Technique: Two-panel axial: CT | PSMA PET, 18F-PSMA tracer. slice position z = -250 mm. PET matrix 200×200, 4.1 mm in-plane voxel size.
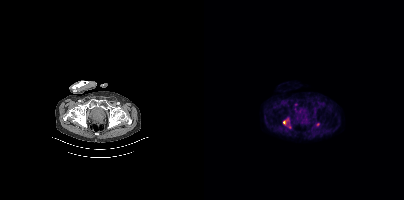
Findings: Coordinates are pixels of the whole 404×200 image, on the PET (right) panel. PSMA-avid tumor lesion bounding box (x0,y0,x1,y1): [283,118,288,124]. Small PSMA-avid foci (2 to 4 PET voxels across) near (center x, center y): (317, 124); (295, 109); (295, 104); (289, 126).